Technique: Two-panel axial: CT | PSMA PET, 18F-PSMA tracer. acquired on Siemens Biograph mCT Flow 20. slice 231 of 454. PET matrix 200×200, 4.1 mm in-plane voxel size.
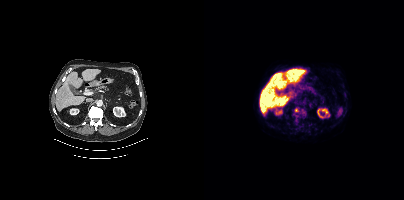
Findings: Coordinates are pixels of the whole 404×200 image, on the PET (right) panel. Small PSMA-avid focus (2 to 4 PET voxels across) near (center x, center y): (296, 109).